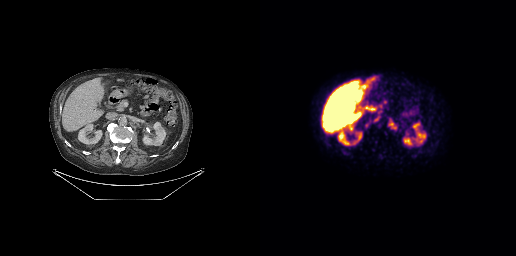
Left: CT. Right: PSMA PET, same axial level, 18F-PSMA tracer. PET matrix 256×256, 2.7 mm in-plane voxel size. Coordinates are pixels of the whole 516×256 image, on the PET (right) panel. PSMA-avid tumor lesion bounding box (x0, y0)-(x1, y1): (388, 119)-(396, 129).